Left: CT. Right: PSMA PET, same axial level, [18F]PSMA-1007 tracer. PET matrix 200×200, 4.1 mm in-plane voxel size.
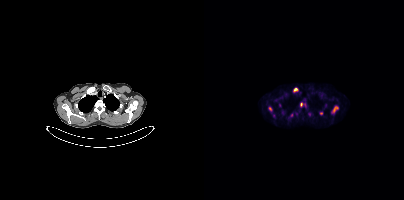
Coordinates are pixels of the whole 404×200 image, on the PET (right) panel. (showing 7 of 9 foci) PSMA-avid tumor lesion bounding boxes (x1, y1, x2, y2): x1=331 y1=105 x2=338 y2=113 | x1=293 y1=87 x2=298 y2=92 | x1=300 y1=103 x2=306 y2=107 | x1=268 y1=106 x2=272 y2=111. Small PSMA-avid foci (2 to 4 PET voxels across) near (center x, center y): (320, 113) | (279, 105) | (273, 115).